modality: PSMA PET/CT | tracer: 68Ga | view: axial | PET matrix: 200×200
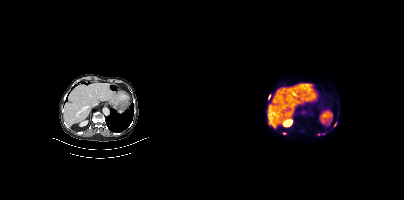
Coordinates are pixels of the whole 404×200 image, on the PET (right) panel. PSMA-avid tumor lesion bounding box (x1, y1, x2, y2): x1=268 y1=95 x2=270 y2=99. Small PSMA-avid foci (2 to 4 PET voxels across) near (center x, center y): (284, 133); (269, 122); (335, 124); (323, 133); (318, 134).